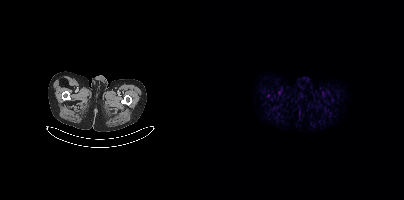
Left: CT. Right: PSMA PET, same axial level, 18F tracer. Acquired on Siemens Biograph mCT Flow 20. PET matrix 200×200, 4.1 mm in-plane voxel size. Negative for PSMA-avid disease on this slice.